De-identified by setting a rectangular region to black. Left: CT. Right: PSMA PET, same axial level, 18F-PSMA tracer. Slice position z = -152 mm. PET matrix 256×256, 2.7 mm in-plane voxel size.
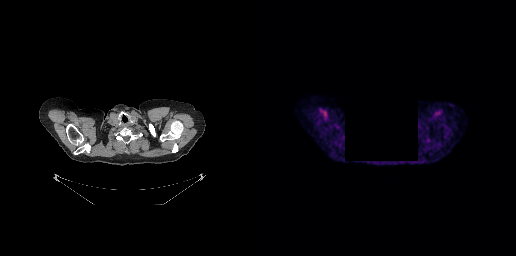
This slice has no annotated PSMA-avid lesion.